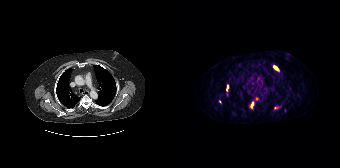
Two-panel axial: CT | PSMA PET, [68Ga]Ga-PSMA-11 tracer. Slice position z = -998 mm. PET matrix 168×168, 4.1 mm in-plane voxel size.
Coordinates are pixels of the whole 340×168 image, on the PET (right) panel. PSMA-avid tumor lesion bounding boxes (partial; 1 more focus not listed):
| # | x0 | y0 | x1 | y1 |
|---|---|---|---|---|
| 1 | 273 | 65 | 278 | 70 |
| 2 | 251 | 102 | 253 | 107 |
| 3 | 226 | 85 | 228 | 90 |
Small PSMA-avid focus (2 to 4 PET voxels across) near (center x, center y): (219, 101).